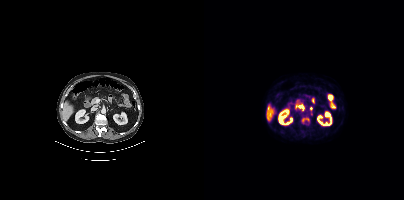
Left: CT. Right: PSMA PET, same axial level, 18F tracer. Acquired on Siemens Biograph mCT Flow 20. PET matrix 200×200, 4.1 mm in-plane voxel size. Coordinates are pixels of the whole 404×200 image, on the PET (right) panel. PSMA-avid tumor lesion bounding box (x0, y0)-(x1, y1): (299, 105)-(303, 109). Small PSMA-avid focus (2 to 4 PET voxels across) near (center x, center y): (311, 108).